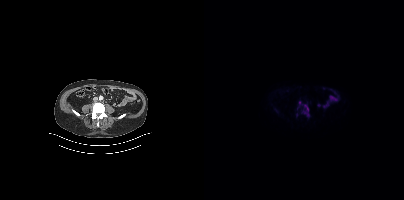
- Two-panel axial: CT | PSMA PET, 18F tracer
Findings: Coordinates are pixels of the whole 404×200 image, on the PET (right) panel. PSMA-avid tumor lesion bounding box (x0, y0)-(x1, y1): (302, 104)-(309, 114). Small PSMA-avid focus (2 to 4 PET voxels across) near (center x, center y): (297, 108).